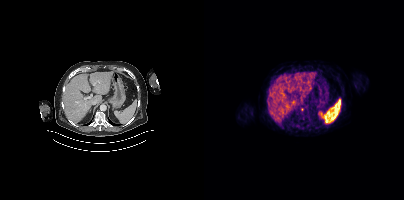
Findings: Only PSMA-avid lesion pieces thinner than 2 PET voxels on this slice (not listed).
- Two-panel axial: CT | PSMA PET, 68Ga tracer
- acquired on Siemens Biograph mCT Flow 20
- slice position z = -1150 mm
- PET matrix 200×200, 4.1 mm in-plane voxel size